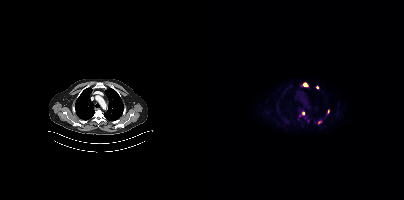
{"modality":"PSMA PET/CT","view":"axial","tracer":"18F","image_size":[404,200],"boxes_on":"pet_panel","coord_format":"x0,y0,x1,y1","partial":true,"lesion_bboxes":[[301,82,308,87]],"small_foci_centers":[[317,87],[303,112],[319,122],[328,111]]}